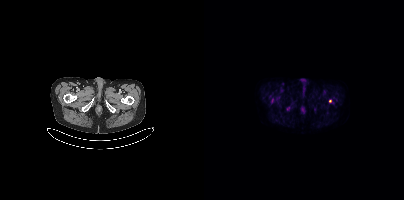
Coordinates are pixels of the whole 404×200 image, on the PET (right) panel. Small PSMA-avid foci (2 to 4 PET voxels across) near (center x, center y): (330, 101); (272, 100).
modality: PSMA PET/CT | tracer: [18F]PSMA-1007 | view: axial | PET matrix: 200×200